Two-panel axial: CT | PSMA PET, 18F tracer. Slice position z = -530 mm. PET matrix 200×200, 4.1 mm in-plane voxel size.
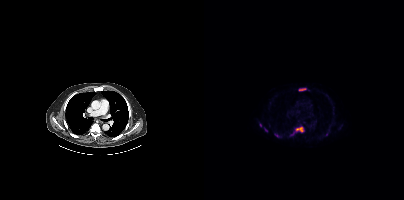
Coordinates are pixels of the whole 404×200 image, on the PET (right) panel. (showing 5 of 6 foci) PSMA-avid tumor lesion bounding boxes (x0,y0,x1,y1): [296,127,303,132] [299,88,305,90]. Small PSMA-avid foci (2 to 4 PET voxels across) near (center x, center y): (276, 135) (266, 130) (260, 125).